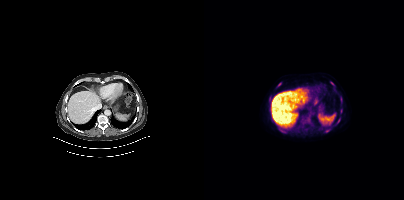
{"modality":"PSMA PET/CT","view":"axial","tracer":"18F-PSMA","image_size":[404,200],"boxes_on":"pet_panel","coord_format":"x0,y0,x1,y1","partial":true,"lesion_bboxes":[[280,129,285,133],[325,129,329,132],[340,109,342,113],[336,118,340,124],[330,82,334,85]],"small_foci_centers":[[279,84],[269,98]]}